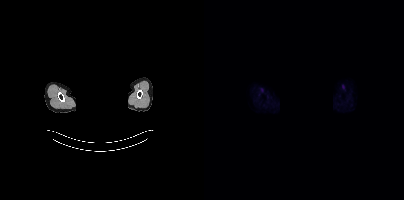
modality: PSMA PET/CT | tracer: [18F]PSMA-1007 | view: axial | PET matrix: 200×200 | redaction: head region blanked (face removed)
No tumor lesions annotated on this slice.